- Two-panel axial: CT | PSMA PET, [18F]PSMA-1007 tracer
- acquired on Siemens Biograph mCT Flow 20
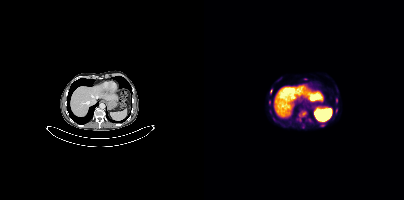
Findings: Coordinates are pixels of the whole 404×200 image, on the PET (right) panel. (showing 4 of 5 foci) PSMA-avid tumor lesion bounding box (x1, y1, x2, y2): x1=270 y1=89 x2=272 y2=93. Small PSMA-avid foci (2 to 4 PET voxels across) near (center x, center y): (303, 113) / (336, 100) / (336, 110).